- Two-panel axial: CT | PSMA PET, 68Ga tracer
- slice 337 of 393
- PET matrix 200×200, 4.1 mm in-plane voxel size
- a block of pixels was blacked out before release to protect privacy
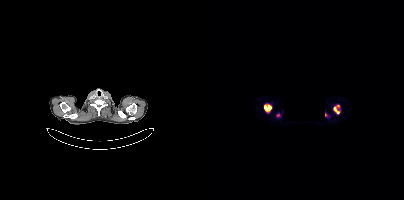
Findings: Coordinates are pixels of the whole 404×200 image, on the PET (right) panel. (showing 3 of 4 foci) PSMA-avid tumor lesion bounding boxes (x0,y0,x1,y1): [264,105,271,112] [334,105,339,114]. Small PSMA-avid focus (2 to 4 PET voxels across) near (center x, center y): (325, 114).